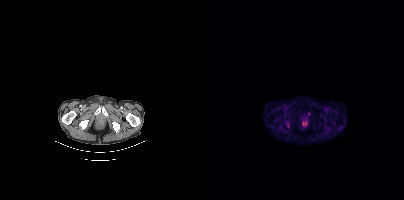
Coordinates are pixels of the whole 404×200 image, on the PET (right) panel. PSMA-avid tumor lesion bounding boxes:
| # | x0 | y0 | x1 | y1 |
|---|---|---|---|---|
| 1 | 287 | 122 | 289 | 126 |
Paired axial CT (left) and PSMA PET (right), [18F]PSMA-1007 tracer. PET matrix 200×200, 4.1 mm in-plane voxel size.